- Two-panel axial: CT | PSMA PET, 18F-PSMA tracer
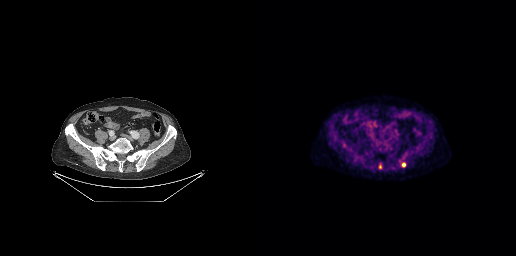
Findings: Only PSMA-avid lesion pieces thinner than 2 PET voxels on this slice (not listed).